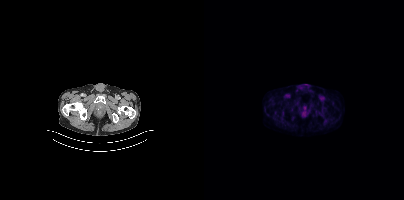
- Left: CT. Right: PSMA PET, same axial level, 18F-PSMA tracer
- PET matrix 200×200, 4.1 mm in-plane voxel size
Findings: No PSMA-avid tumor lesions on this slice.